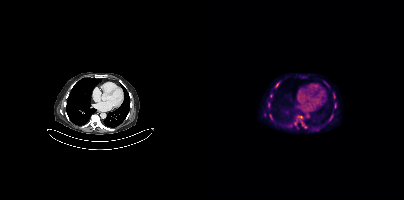
Left: CT. Right: PSMA PET, same axial level, 18F tracer. Acquired on Siemens Biograph mCT Flow 20. Slice 231 of 373. PET matrix 200×200, 4.1 mm in-plane voxel size. Coordinates are pixels of the whole 404×200 image, on the PET (right) panel. (showing 5 of 11 foci) PSMA-avid tumor lesion bounding boxes (x1, y1, x2, y2): x1=275 y1=82 x2=279 y2=87 | x1=333 y1=94 x2=335 y2=98 | x1=298 y1=116 x2=302 y2=118. Small PSMA-avid foci (2 to 4 PET voxels across) near (center x, center y): (271, 95) | (335, 105).